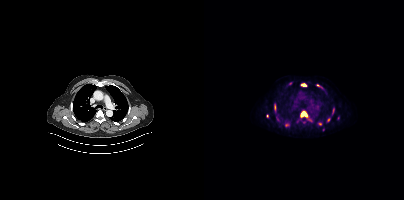
{"modality":"PSMA PET/CT","view":"axial","tracer":"18F","image_size":[404,200],"boxes_on":"pet_panel","coord_format":"x0,y0,x1,y1","lesion_bboxes":[[301,111,307,117],[301,84,306,86],[332,108,334,113],[274,105,275,109]],"small_foci_centers":[[286,125],[304,122],[318,85],[320,123],[267,116],[328,120]]}